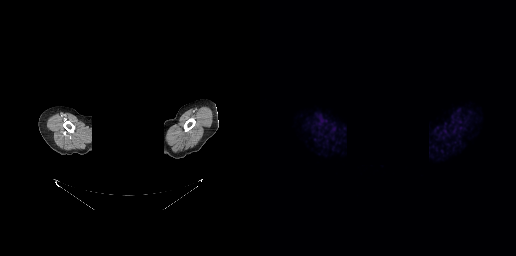
Face de-identified by blanking a block of the head. Paired axial CT (left) and PSMA PET (right), 68Ga-PSMA tracer. Acquired on GE Discovery 690. This slice has no annotated PSMA-avid lesion.